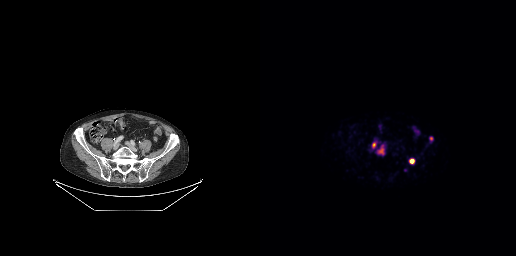
Paired axial CT (left) and PSMA PET (right), 68Ga tracer.
Coordinates are pixels of the whole 516×256 image, on the PET (right) panel. PSMA-avid tumor lesion bounding boxes:
| # | x0 | y0 | x1 | y1 |
|---|---|---|---|---|
| 1 | 410 | 159 | 413 | 163 |
Small PSMA-avid foci (2 to 4 PET voxels across) near (center x, center y): (380, 150); (431, 138); (374, 144).